Two-panel axial: CT | PSMA PET, [68Ga]Ga-PSMA-11 tracer. Acquired on Siemens Biograph 64-4R TruePoint. Slice position z = -612 mm.
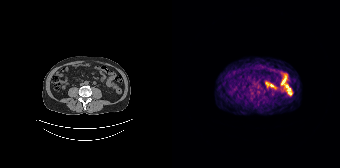
Negative for PSMA-avid disease on this slice.